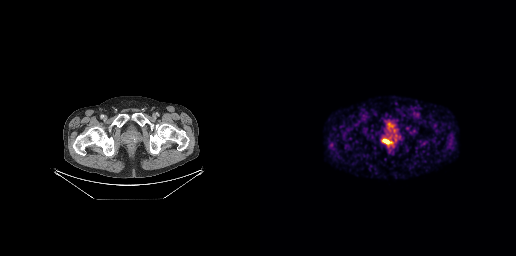
Technique: Paired axial CT (left) and PSMA PET (right), 68Ga-PSMA tracer. PET matrix 256×256, 2.7 mm in-plane voxel size.
Findings: Coordinates are pixels of the whole 516×256 image, on the PET (right) panel. PSMA-avid tumor lesion bounding box (x0, y0)-(x1, y1): (382, 139)-(391, 144).